modality: PSMA PET/CT | tracer: 18F-PSMA | view: axial
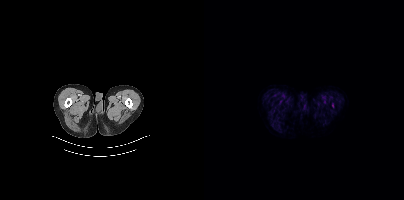
This slice has no annotated PSMA-avid lesion.